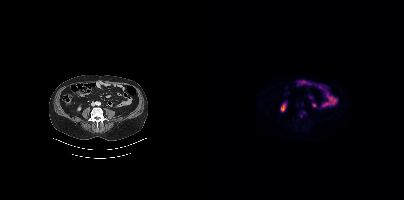
Technique: Two-panel axial: CT | PSMA PET, 18F-PSMA tracer. slice position z = -1254 mm. PET matrix 200×200, 4.1 mm in-plane voxel size.
Findings: Coordinates are pixels of the whole 404×200 image, on the PET (right) panel. (showing 1 of 2 foci) Small PSMA-avid focus (2 to 4 PET voxels across) near (center x, center y): (300, 116).